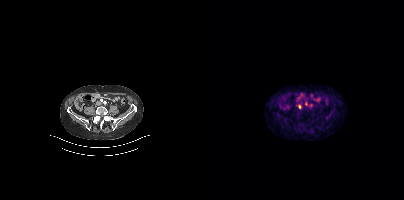
Left: CT. Right: PSMA PET, same axial level, [68Ga]Ga-PSMA-11 tracer. PET matrix 200×200, 4.1 mm in-plane voxel size. Coordinates are pixels of the whole 404×200 image, on the PET (right) panel. (showing 2 of 3 foci) Small PSMA-avid foci (2 to 4 PET voxels across) near (center x, center y): (306, 103) / (299, 106).